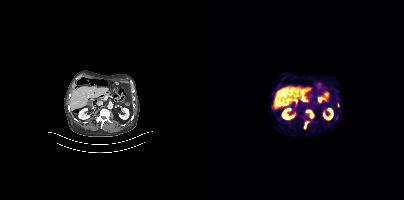
Two-panel axial: CT | PSMA PET, [18F]PSMA-1007 tracer. Acquired on Siemens Biograph mCT Flow 20. Slice 160 of 373. PET matrix 200×200, 4.1 mm in-plane voxel size. Coordinates are pixels of the whole 404×200 image, on the PET (right) panel. PSMA-avid tumor lesion bounding boxes (x1, y1, x2, y2): x1=305 y1=109 x2=314 y2=118 | x1=304 y1=121 x2=309 y2=128 | x1=337 y1=103 x2=339 y2=107.